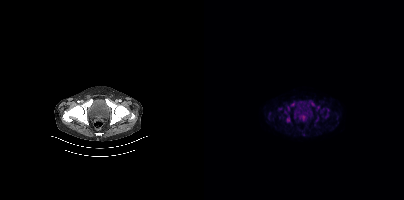
modality: PSMA PET/CT | tracer: 18F-PSMA | view: axial | PET matrix: 200×200
Coordinates are pixels of the whole 404×200 image, on the PET (right) panel. (showing 11 of 12 foci) PSMA-avid tumor lesion bounding boxes (x0, y0)-(x1, y1): (286, 116)-(290, 122); (316, 106)-(319, 110); (287, 106)-(289, 110); (325, 113)-(328, 117). Small PSMA-avid foci (2 to 4 PET voxels across) near (center x, center y): (303, 117); (293, 104); (328, 110); (312, 103); (280, 108); (285, 112); (323, 108).